Technique: Two-panel axial: CT | PSMA PET, 18F tracer. slice position z = -894 mm. PET matrix 256×256, 2.7 mm in-plane voxel size.
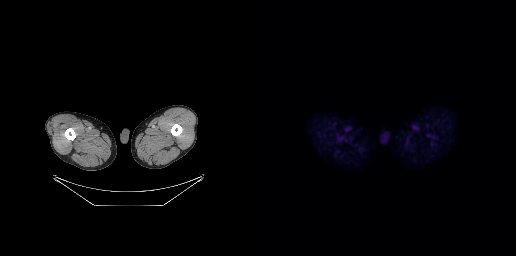
Findings: No PSMA-avid tumor lesions on this slice.